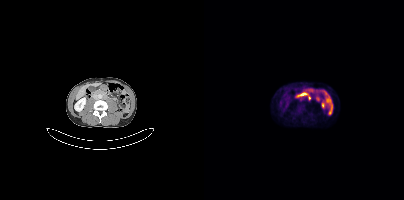
Paired axial CT (left) and PSMA PET (right), 18F tracer. Slice 158 of 417. PET matrix 200×200, 4.1 mm in-plane voxel size. Coordinates are pixels of the whole 404×200 image, on the PET (right) panel. PSMA-avid tumor lesion bounding box (x1, y1, x2, y2): x1=299 y1=105 x2=303 y2=110.